modality: PSMA PET/CT | tracer: 18F-PSMA | view: axial | PET matrix: 168×168
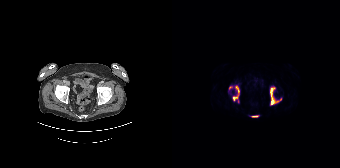
Coordinates are pixels of the whole 340×168 image, on the PET (right) panel. PSMA-avid tumor lesion bounding boxes (x0, y0)-(x1, y1): (270, 86)-(281, 105) / (229, 85)-(239, 102) / (251, 115)-(258, 117).